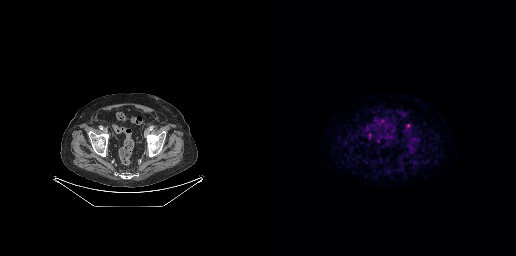
{"image_size":[516,256],"boxes_on":"pet_panel","coord_format":"x0,y0,x1,y1","lesion_bboxes":[],"small_foci_centers":[[408,125]],"modality":"PSMA PET/CT","view":"axial","tracer":"18F"}